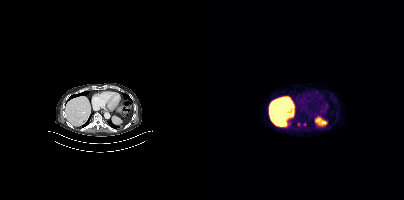
- Left: CT. Right: PSMA PET, same axial level, [18F]PSMA-1007 tracer
Findings: Coordinates are pixels of the whole 404×200 image, on the PET (right) panel. Small PSMA-avid foci (2 to 4 PET voxels across) near (center x, center y): (298, 124) (304, 124).